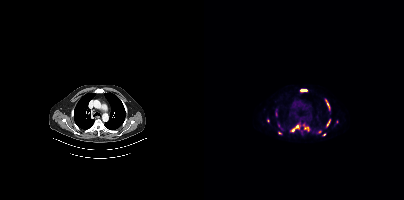
{"modality":"PSMA PET/CT","view":"axial","tracer":"18F-PSMA","image_size":[404,200],"boxes_on":"pet_panel","coord_format":"x0,y0,x1,y1","partial":true,"lesion_bboxes":[[291,125,298,131],[300,89,307,91],[325,100,329,107],[327,121,330,126],[304,127,308,131],[276,112,277,116]],"small_foci_centers":[[319,131],[324,134],[279,132]]}